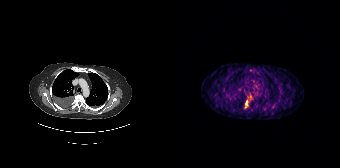
- Paired axial CT (left) and PSMA PET (right), 68Ga tracer
- acquired on Siemens Biograph 64-4R TruePoint
- slice position z = -1066 mm
- PET matrix 168×168, 4.1 mm in-plane voxel size
Findings: Coordinates are pixels of the whole 340×168 image, on the PET (right) panel. PSMA-avid tumor lesion bounding box (x0, y0)-(x1, y1): (244, 101)-(248, 108).